Paired axial CT (left) and PSMA PET (right), 18F tracer. PET matrix 200×200, 4.1 mm in-plane voxel size.
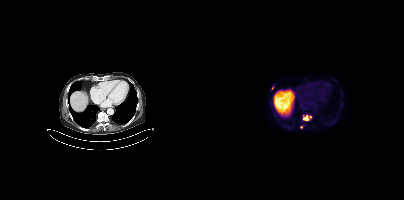
Coordinates are pixels of the whole 404×200 image, on the PET (right) panel. PSMA-avid tumor lesion bounding box (x1, y1, x2, y2): x1=302 y1=115 x2=307 y2=120. Small PSMA-avid foci (2 to 4 PET voxels across) near (center x, center y): (272, 88) / (301, 126).